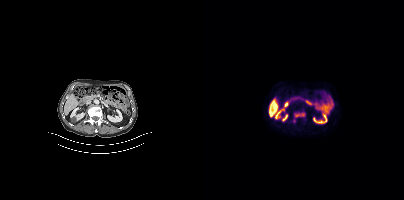
{"image_size":[404,200],"boxes_on":"pet_panel","coord_format":"x0,y0,x1,y1","partial":true,"lesion_bboxes":[[294,113,304,117]],"modality":"PSMA PET/CT","view":"axial","tracer":"[18F]PSMA-1007"}